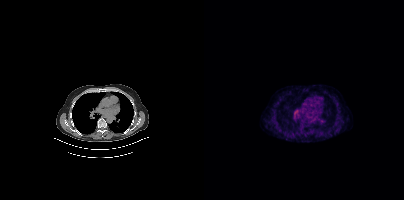
Negative for PSMA-avid disease on this slice.